modality: PSMA PET/CT | tracer: [18F]PSMA-1007 | view: axial | PET matrix: 200×200
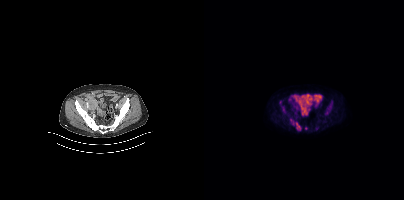
Coordinates are pixels of the whole 404×200 image, on the PET (right) panel. PSMA-avid tumor lesion bounding boxes (x0, y0)-(x1, y1): (290, 118)-(300, 130) / (283, 107)-(284, 111). Small PSMA-avid foci (2 to 4 PET voxels across) near (center x, center y): (280, 102) / (331, 102) / (305, 128).